modality: PSMA PET/CT | tracer: 68Ga | view: axial | PET matrix: 200×200 | de-identification: face masked with black rectangle
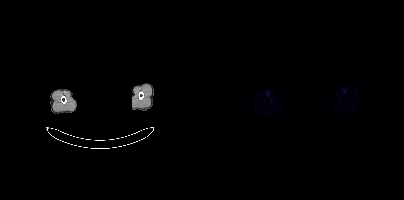
Negative for PSMA-avid disease on this slice.